Paired axial CT (left) and PSMA PET (right), 18F-PSMA tracer. PET matrix 200×200, 4.1 mm in-plane voxel size.
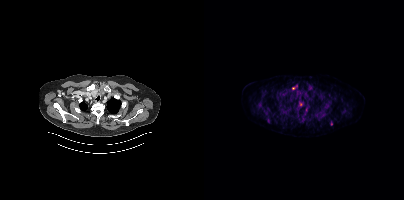
Coordinates are pixels of the whole 404×200 image, on the PET (right) panel. PSMA-avid tumor lesion bounding boxes (partial; 2 more foci not listed):
| # | x0 | y0 | x1 | y1 |
|---|---|---|---|---|
| 1 | 324 | 100 | 331 | 107 |
| 2 | 257 | 101 | 262 | 108 |
| 3 | 304 | 107 | 308 | 113 |
| 4 | 308 | 86 | 312 | 90 |
Small PSMA-avid foci (2 to 4 PET voxels across) near (center x, center y): (268, 121); (298, 115); (331, 123); (293, 88); (300, 104); (322, 110).